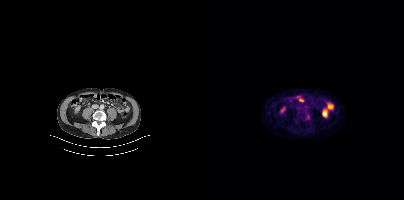
Coordinates are pixels of the whole 404×200 image, on the PET (right) panel. Small PSMA-avid focus (2 to 4 PET voxels across) near (center x, center y): (308, 116).